modality: PSMA PET/CT | tracer: 18F-PSMA | view: axial | PET matrix: 200×200
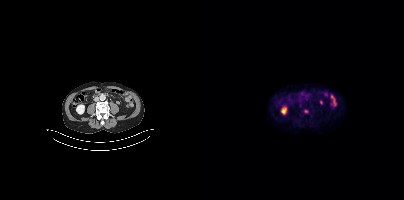
Coordinates are pixels of the whole 404×200 image, on the PET (right) panel. Small PSMA-avid focus (2 to 4 PET voxels across) near (center x, center y): (306, 111).